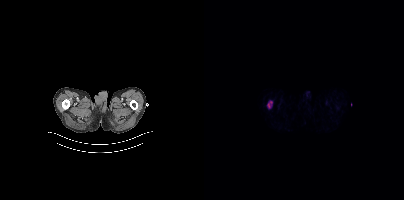
Technique: Left: CT. Right: PSMA PET, same axial level, [18F]PSMA-1007 tracer. slice position z = -906 mm.
Findings: Coordinates are pixels of the whole 404×200 image, on the PET (right) panel. PSMA-avid tumor lesion bounding box (x0,y0,x1,y1): [267,101,272,108].